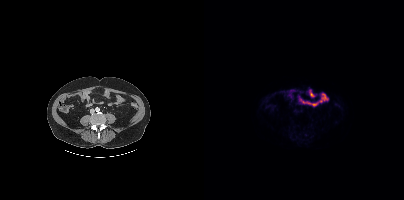
No PSMA-avid tumor lesions on this slice. Left: CT. Right: PSMA PET, same axial level, [18F]PSMA-1007 tracer. Slice 131 of 417.